Left: CT. Right: PSMA PET, same axial level, [18F]PSMA-1007 tracer. PET matrix 200×200, 4.1 mm in-plane voxel size.
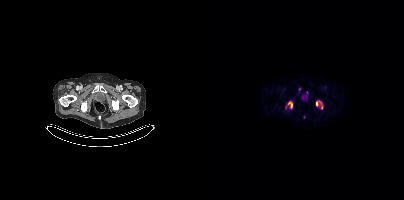
Coordinates are pixels of the whole 404×200 image, on the PET (right) panel. PSMA-avid tumor lesion bounding boxes (partial; 1 more focus not listed):
| # | x0 | y0 | x1 | y1 |
|---|---|---|---|---|
| 1 | 316 | 101 | 321 | 106 |
| 2 | 288 | 102 | 292 | 107 |
Small PSMA-avid focus (2 to 4 PET voxels across) near (center x, center y): (321, 107).